- Paired axial CT (left) and PSMA PET (right), [18F]PSMA-1007 tracer
- acquired on GE Discovery 690
- PET matrix 256×256, 2.7 mm in-plane voxel size
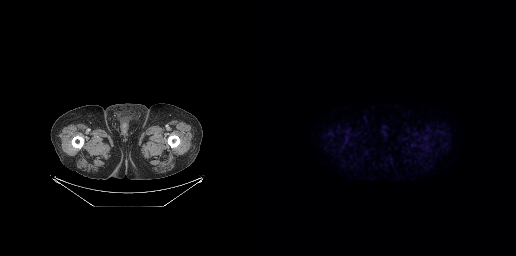
Findings: Negative for PSMA-avid disease on this slice.